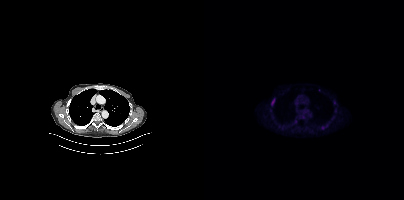
Coordinates are pixels of the whole 404×200 image, on the PET (right) panel. PSMA-avid tumor lesion bounding box (x0,y0,x1,y1): [272,98,275,102].